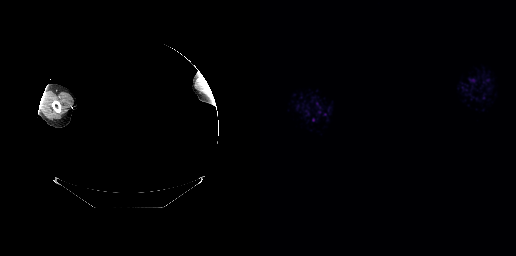
{"modality":"PSMA PET/CT","view":"axial","tracer":"68Ga-PSMA","image_size":[516,256],"boxes_on":"pet_panel","coord_format":"x0,y0,x1,y1","psma_avid_lesions":false,"deidentification":"head region blanked (face removed)"}